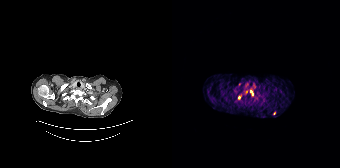
{"modality":"PSMA PET/CT","view":"axial","tracer":"68Ga-PSMA","image_size":[340,168],"boxes_on":"pet_panel","coord_format":"x0,y0,x1,y1","partial":true,"lesion_bboxes":[[250,90,253,95]],"small_foci_centers":[[239,97],[274,113]]}